Left: CT. Right: PSMA PET, same axial level, 68Ga-PSMA tracer. PET matrix 168×168, 4.1 mm in-plane voxel size.
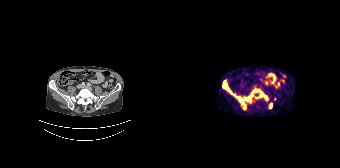
Coordinates are pixels of the whole 340×168 image, on the PET (right) panel. (showing 9 of 12 foci) PSMA-avid tumor lesion bounding boxes (x0, y0)-(x1, y1): (223, 81)-(231, 93) / (237, 97)-(242, 102) / (269, 104)-(271, 108). Small PSMA-avid foci (2 to 4 PET voxels across) near (center x, center y): (244, 107) / (266, 97) / (234, 95) / (246, 99) / (251, 94) / (255, 90).